Technique: Paired axial CT (left) and PSMA PET (right), 18F-PSMA tracer.
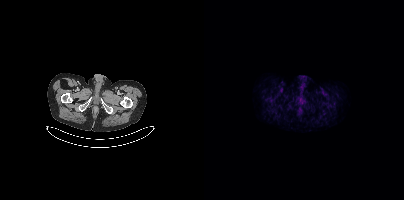
Findings: Negative for PSMA-avid disease on this slice.